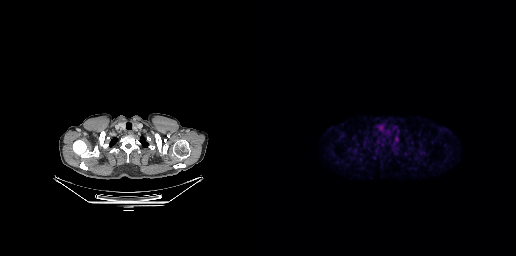
Negative for PSMA-avid disease on this slice. Two-panel axial: CT | PSMA PET, [18F]PSMA-1007 tracer. Acquired on GE Discovery 690. PET matrix 256×256, 2.7 mm in-plane voxel size.